Two-panel axial: CT | PSMA PET, [18F]PSMA-1007 tracer. PET matrix 200×200, 4.1 mm in-plane voxel size.
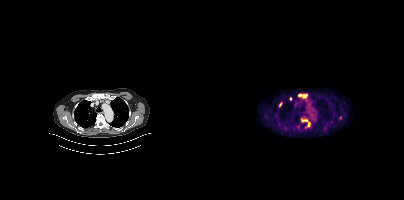
Coordinates are pixels of the whole 404×200 image, on the PET (right) panel. PSMA-avid tumor lesion bounding boxes:
| # | x0 | y0 | x1 | y1 |
|---|---|---|---|---|
| 1 | 298 | 94 | 307 | 98 |
| 2 | 301 | 119 | 310 | 126 |
Small PSMA-avid foci (2 to 4 PET voxels across) near (center x, center y): (280, 104); (290, 98).